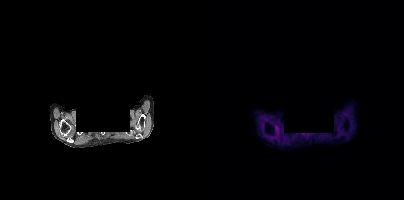
Technique: Left: CT. Right: PSMA PET, same axial level, 18F-PSMA tracer. slice position z = 128 mm. PET matrix 200×200, 4.1 mm in-plane voxel size.
Note: A rectangle over the head was blacked out to remove identifiable facial features.
Findings: No PSMA-avid tumor lesions on this slice.